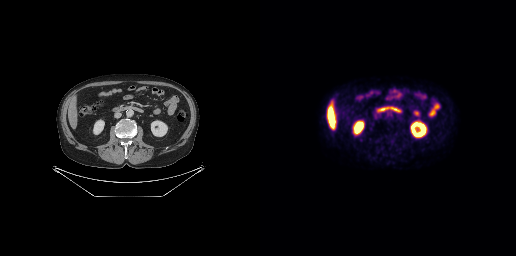
No tumor lesions annotated on this slice. Two-panel axial: CT | PSMA PET, 18F-PSMA tracer. Acquired on GE Discovery 690. Slice 126 of 263. PET matrix 256×256, 2.7 mm in-plane voxel size.